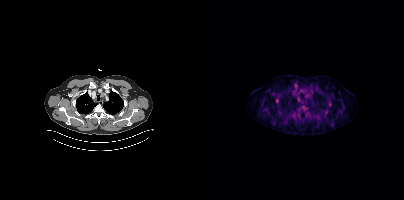
Paired axial CT (left) and PSMA PET (right), 18F-PSMA tracer. PET matrix 200×200, 4.1 mm in-plane voxel size. Coordinates are pixels of the whole 404×200 image, on the PET (right) panel. (showing 3 of 4 foci) Small PSMA-avid foci (2 to 4 PET voxels across) near (center x, center y): (277, 100) / (299, 99) / (329, 104).